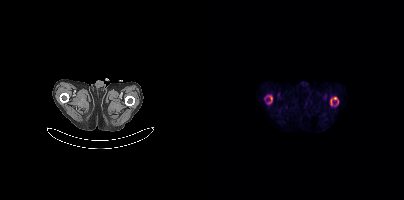
Findings: Coordinates are pixels of the whole 404×200 image, on the PET (right) panel. (showing 2 of 4 foci) PSMA-avid tumor lesion bounding box (x0, y0)-(x1, y1): (269, 96)-(272, 103). Small PSMA-avid focus (2 to 4 PET voxels across) near (center x, center y): (335, 98).
Technique: Two-panel axial: CT | PSMA PET, 18F tracer. acquired on Siemens Biograph mCT Flow 20. slice position z = -348 mm.